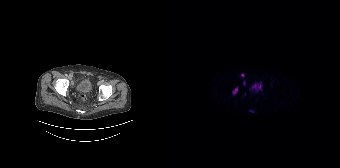
Two-panel axial: CT | PSMA PET, 18F-PSMA tracer. Slice 43 of 165.
Coordinates are pixels of the whole 340×168 image, on the PET (right) panel. PSMA-avid tumor lesion bounding boxes:
| # | x0 | y0 | x1 | y1 |
|---|---|---|---|---|
| 1 | 233 | 88 | 237 | 93 |
Small PSMA-avid foci (2 to 4 PET voxels across) near (center x, center y): (242, 75); (244, 83); (251, 111).